modality: PSMA PET/CT | tracer: 18F-PSMA | view: axial | PET matrix: 256×256
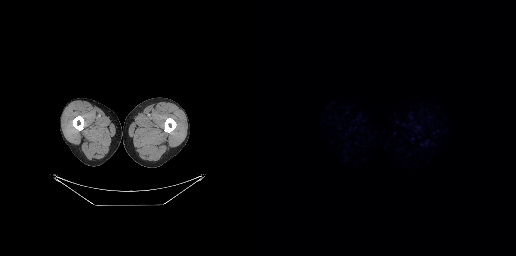
No PSMA-avid tumor lesions on this slice.